- Left: CT. Right: PSMA PET, same axial level, 18F tracer
- acquired on Siemens Biograph mCT Flow 20
- PET matrix 200×200, 4.1 mm in-plane voxel size
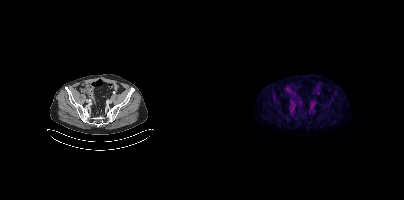
Findings: This slice has no annotated PSMA-avid lesion.